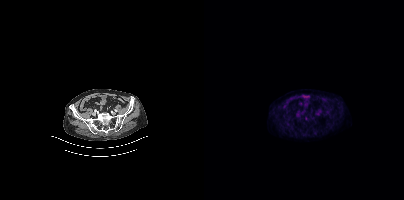
Paired axial CT (left) and PSMA PET (right), 18F-PSMA tracer. Only PSMA-avid lesion pieces thinner than 2 PET voxels on this slice (not listed).